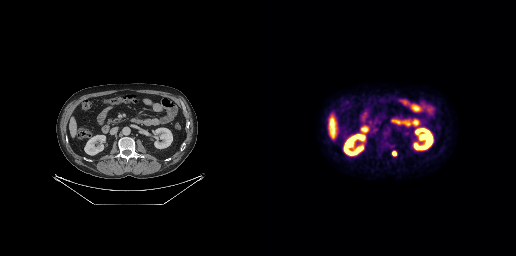
Coordinates are pixels of the whole 516×256 image, on the PET (right) panel. PSMA-avid tumor lesion bounding box (x1, y1, x2, y2): x1=392 y1=151 x2=396 y2=156.